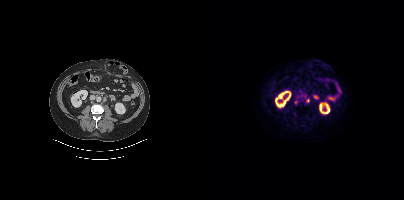
Left: CT. Right: PSMA PET, same axial level, 18F tracer. PET matrix 200×200, 4.1 mm in-plane voxel size. Coordinates are pixels of the whole 404×200 image, on the PET (right) panel. Small PSMA-avid foci (2 to 4 PET voxels across) near (center x, center y): (307, 100); (299, 97); (305, 95).